modality: PSMA PET/CT | tracer: 68Ga-PSMA | view: axial | PET matrix: 200×200
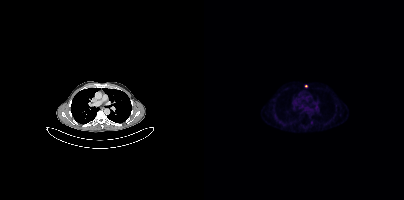
Coordinates are pixels of the whole 404×200 image, on the PET (right) panel. Small PSMA-avid focus (2 to 4 PET voxels across) near (center x, center y): (306, 86).